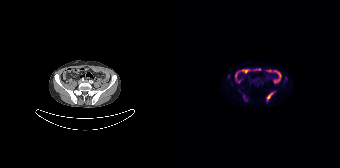
Coordinates are pixels of the whole 340×168 image, on the PET (right) panel. PSMA-avid tumor lesion bounding boxes (x0,y0,x1,y1): [267,92,273,100], [227,74,230,78], [243,95,246,100].